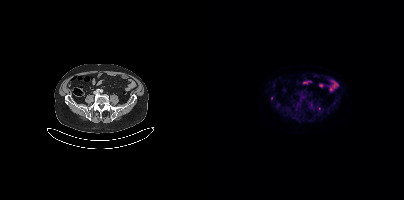
{"modality":"PSMA PET/CT","view":"axial","tracer":"[18F]PSMA-1007","image_size":[404,200],"boxes_on":"pet_panel","coord_format":"x0,y0,x1,y1","partial":true,"lesion_bboxes":[],"small_foci_centers":[[271,98]]}